Paired axial CT (left) and PSMA PET (right), 18F tracer. Acquired on Siemens Biograph mCT Flow 20. Slice 404 of 454. A rectangle over the head was blacked out to remove identifiable facial features.
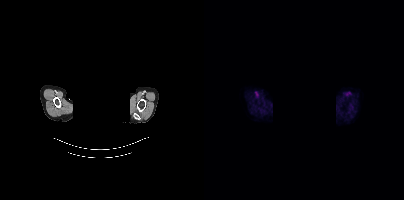
No tumor lesions annotated on this slice.